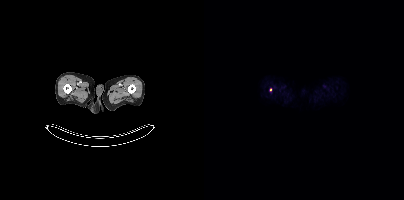
Coordinates are pixels of the whole 404×200 image, on the PET (right) panel. Small PSMA-avid focus (2 to 4 PET voxels across) near (center x, center y): (270, 89).